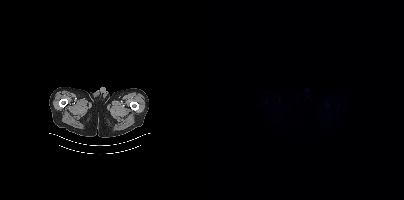
Negative for PSMA-avid disease on this slice. Left: CT. Right: PSMA PET, same axial level, [18F]PSMA-1007 tracer. Acquired on Siemens Biograph mCT Flow 20. Slice position z = -1084 mm.